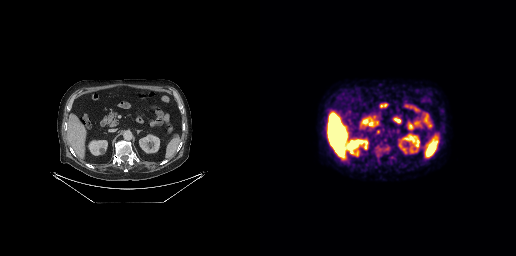
- Two-panel axial: CT | PSMA PET, [18F]PSMA-1007 tracer
- acquired on GE Discovery 690
Findings: Coordinates are pixels of the whole 516×256 image, on the PET (right) panel. PSMA-avid tumor lesion bounding box (x1, y1, x2, y2): x1=376 y1=130 x2=380 y2=134.